redaction: head region blacked out before release | modality: PSMA PET/CT | tracer: 18F-PSMA | view: axial | PET matrix: 200×200
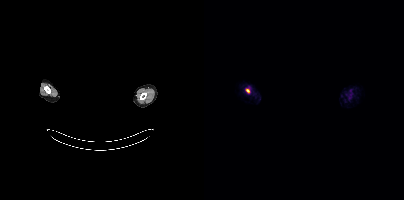
Coordinates are pixels of the whole 404×200 image, on the PET (right) panel. Small PSMA-avid focus (2 to 4 PET voxels across) near (center x, center y): (247, 90).